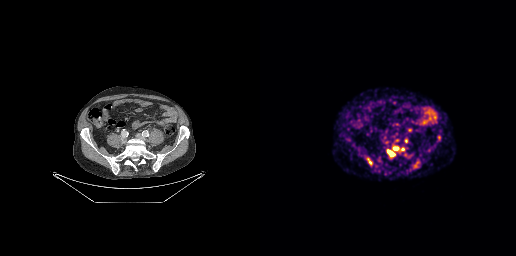
Coordinates are pixels of the whole 516×256 image, on the PET (right) panel. PSMA-avid tumor lesion bounding boxes (partial; 1 more focus not listed):
| # | x0 | y0 | x1 | y1 |
|---|---|---|---|---|
| 1 | 387 | 150 | 394 | 155 |
| 2 | 368 | 160 | 372 | 165 |
| 3 | 393 | 147 | 398 | 150 |
| 4 | 415 | 161 | 419 | 164 |
| 5 | 438 | 136 | 440 | 140 |
Small PSMA-avid focus (2 to 4 PET voxels across) near (center x, center y): (402, 149).
Two-panel axial: CT | PSMA PET, 68Ga-PSMA tracer.